- Two-panel axial: CT | PSMA PET, 18F-PSMA tracer
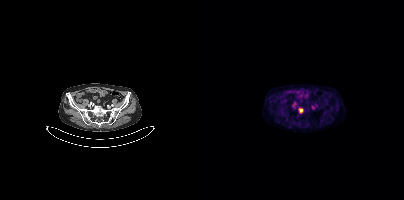
Findings: Coordinates are pixels of the whole 404×200 image, on the PET (right) panel. Small PSMA-avid focus (2 to 4 PET voxels across) near (center x, center y): (300, 110).